Paired axial CT (left) and PSMA PET (right), [18F]PSMA-1007 tracer.
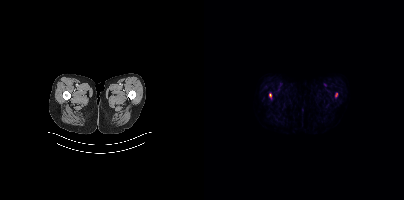
Coordinates are pixels of the whole 404×200 image, on the PET (right) panel. PSMA-avid tumor lesion bounding box (x0, y0)-(x1, y1): (269, 93)-(271, 97). Small PSMA-avid focus (2 to 4 PET voxels across) near (center x, center y): (336, 94).